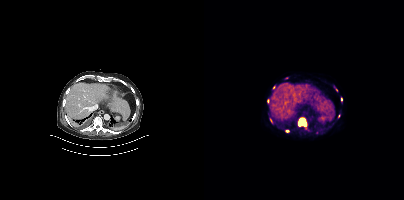
Paired axial CT (left) and PSMA PET (right), [18F]PSMA-1007 tracer. Acquired on Siemens Biograph mCT Flow 20. Slice 277 of 444. PET matrix 200×200, 4.1 mm in-plane voxel size.
Coordinates are pixels of the whole 404×200 image, on the PET (right) panel. PSMA-avid tumor lesion bounding boxes (partial; 1 more focus not listed):
| # | x0 | y0 | x1 | y1 |
|---|---|---|---|---|
| 1 | 297 | 117 | 307 | 129 |
| 2 | 285 | 130 | 289 | 132 |
Small PSMA-avid foci (2 to 4 PET voxels across) near (center x, center y): (286, 78); (268, 100); (341, 99); (271, 120); (273, 87); (336, 89).